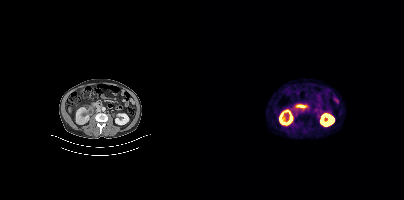
Findings: No tumor lesions annotated on this slice.
- Left: CT. Right: PSMA PET, same axial level, 18F tracer
- PET matrix 200×200, 4.1 mm in-plane voxel size